- Left: CT. Right: PSMA PET, same axial level, 18F-PSMA tracer
- slice position z = -1371 mm
- PET matrix 200×200, 4.1 mm in-plane voxel size
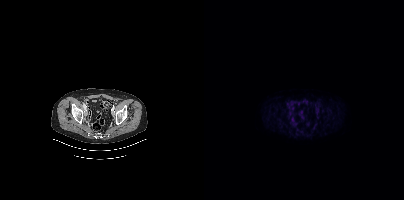
Findings: No tumor lesions annotated on this slice.